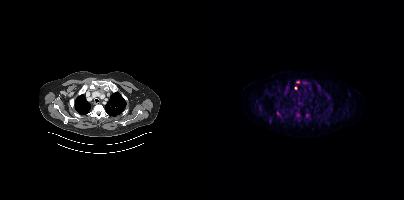
Coordinates are pixels of the whole 404×200 image, on the PET (right) panel. (showing 10 of 13 foci) PSMA-avid tumor lesion bounding boxes (x0,y0,x1,y1): [294,112,302,120] [304,113,309,123] [325,93,331,99] [258,105,262,109] [318,87,321,91]. Small PSMA-avid foci (2 to 4 PET voxels across) near (center x, center y): (285, 93) (270, 120) (295, 88) (304, 82) (306, 109).
modality: PSMA PET/CT | tracer: 18F | view: axial | PET matrix: 200×200